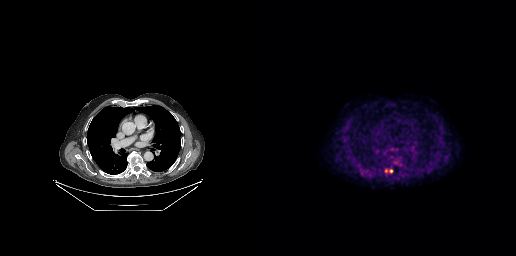
Findings: Coordinates are pixels of the whole 516×256 image, on the PET (right) panel. Small PSMA-avid foci (2 to 4 PET voxels across) near (center x, center y): (391, 170) / (386, 170).
Technique: Left: CT. Right: PSMA PET, same axial level, [18F]PSMA-1007 tracer. slice position z = -281 mm. PET matrix 256×256, 2.7 mm in-plane voxel size.